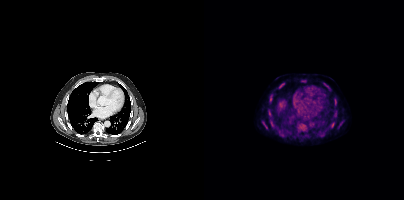
Paired axial CT (left) and PSMA PET (right), [18F]PSMA-1007 tracer. Slice 284 of 438. Coordinates are pixels of the whole 404×200 image, on the PET (right) panel. PSMA-avid tumor lesion bounding boxes (x1, y1, x2, y2): x1=279 y1=83 x2=283 y2=88 / x1=270 y1=94 x2=272 y2=99 / x1=331 y1=122 x2=334 y2=126 / x1=263 y1=124 x2=267 y2=128 / x1=327 y1=85 x2=330 y2=89 / x1=335 y1=100 x2=336 y2=105 / x1=339 y1=121 x2=343 y2=125. Small PSMA-avid foci (2 to 4 PET voxels across) near (center x, center y): (269, 113) / (303, 80) / (273, 126).